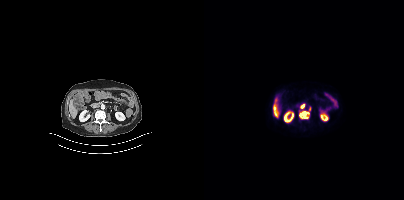
Technique: Paired axial CT (left) and PSMA PET (right), [18F]PSMA-1007 tracer. acquired on Siemens Biograph mCT Flow 20. slice 161 of 403. PET matrix 200×200, 4.1 mm in-plane voxel size.
Findings: Coordinates are pixels of the whole 404×200 image, on the PET (right) panel. (showing 2 of 3 foci) PSMA-avid tumor lesion bounding boxes (x0, y0)-(x1, y1): (299, 111)-(309, 118); (300, 104)-(304, 108).